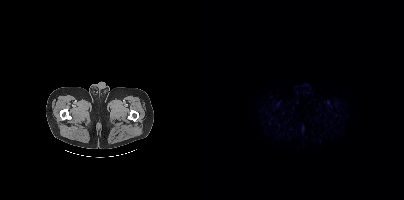
Negative for PSMA-avid disease on this slice.
modality: PSMA PET/CT | tracer: 18F-PSMA | view: axial